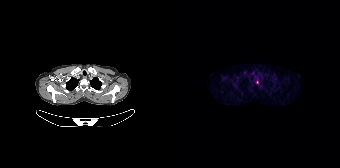
Paired axial CT (left) and PSMA PET (right), 18F tracer. Acquired on Siemens Biograph 64-4R TruePoint. Slice 135 of 165. PET matrix 168×168, 4.1 mm in-plane voxel size. Coordinates are pixels of the whole 340×168 image, on the PET (right) panel. Small PSMA-avid foci (2 to 4 PET voxels across) near (center x, center y): (257, 81) (244, 72).